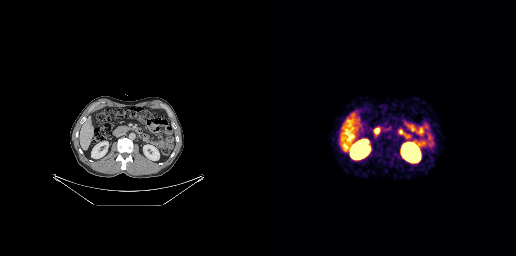
Technique: Paired axial CT (left) and PSMA PET (right), 68Ga tracer. acquired on GE Discovery 690.
Findings: No PSMA-avid tumor lesions on this slice.